modality: PSMA PET/CT | tracer: [68Ga]Ga-PSMA-11 | view: axial | PET matrix: 256×256
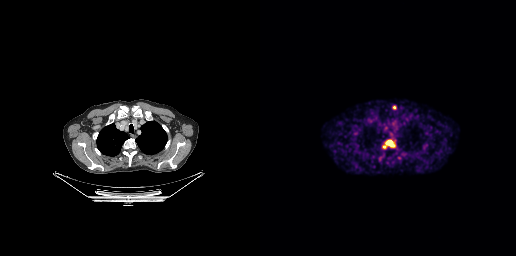
Coordinates are pixels of the whole 516×256 image, on the PET (right) panel. (showing 4 of 5 foci) PSMA-avid tumor lesion bounding box (x1, y1, x2, y2): x1=386 y1=140 x2=394 y2=147. Small PSMA-avid foci (2 to 4 PET voxels across) near (center x, center y): (394, 107); (384, 146); (398, 157).